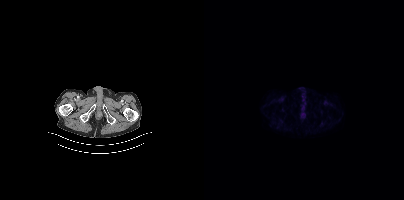
Two-panel axial: CT | PSMA PET, 18F-PSMA tracer. PET matrix 200×200, 4.1 mm in-plane voxel size. This slice has no annotated PSMA-avid lesion.